Left: CT. Right: PSMA PET, same axial level, [18F]PSMA-1007 tracer.
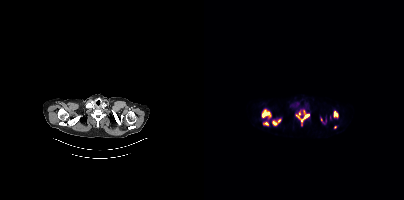
Coordinates are pixels of the whole 404×200 image, on the PET (right) panel. (showing 5 of 7 foci) PSMA-avid tumor lesion bounding boxes (x0,y0,x1,y1): [296,110,309,122], [262,109,270,117], [272,119,280,125], [334,111,338,117], [264,122,268,125].